Technique: Paired axial CT (left) and PSMA PET (right), 68Ga tracer. slice position z = -884 mm. PET matrix 200×200, 4.1 mm in-plane voxel size.
Note: Face de-identified by blanking a block of the head.
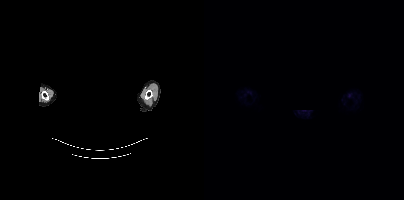
Findings: This slice has no annotated PSMA-avid lesion.